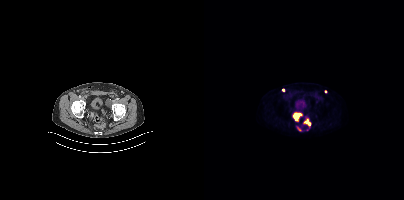
modality: PSMA PET/CT | tracer: [18F]PSMA-1007 | view: axial
Coordinates are pixels of the whole 404×200 image, on the PET (right) panel. PSMA-avid tumor lesion bounding boxes (x1, y1, x2, y2): x1=293 y1=112 x2=302 y2=121; x1=303 y1=118 x2=311 y2=126. Small PSMA-avid foci (2 to 4 PET voxels across) near (center x, center y): (283, 89); (298, 128); (325, 91).